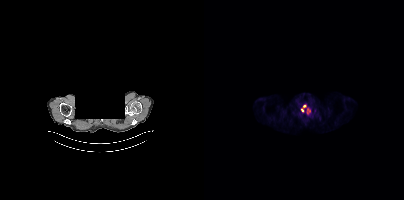
Technique: Paired axial CT (left) and PSMA PET (right), 18F tracer. PET matrix 200×200, 4.1 mm in-plane voxel size.
Note: Privacy masking over the head, with the pixels inside a rectangle set to black.
Findings: Coordinates are pixels of the whole 404×200 image, on the PET (right) panel. (showing 2 of 3 foci) PSMA-avid tumor lesion bounding boxes (x0, y0)-(x1, y1): (301, 105)-(306, 111); (306, 109)-(310, 114).